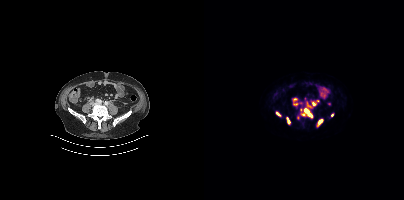
Coordinates are pixels of the whole 404×200 image, on the PET (right) panel. (showing 11 of 14 foci) PSMA-avid tumor lesion bounding boxes (x0, y0)-(x1, y1): (301, 108)-(312, 117) / (317, 119)-(323, 126) / (286, 117)-(290, 124) / (306, 101)-(311, 107) / (312, 102)-(316, 105) / (276, 112)-(280, 115) / (293, 103)-(297, 105). Small PSMA-avid foci (2 to 4 PET voxels across) near (center x, center y): (294, 99) / (332, 115) / (317, 100) / (301, 102).
modality: PSMA PET/CT | tracer: 18F-PSMA | view: axial